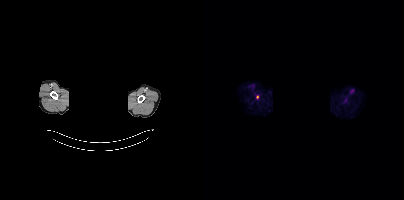
Paired axial CT (left) and PSMA PET (right), 18F-PSMA tracer. Slice 410 of 454. The head region is masked for de-identification. Coordinates are pixels of the whole 404×200 image, on the PET (right) panel. Small PSMA-avid focus (2 to 4 PET voxels across) near (center x, center y): (257, 97).